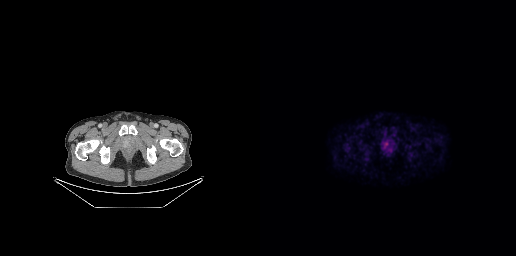
Coordinates are pixels of the whole 516×256 image, on the PET (right) panel. PSMA-avid tumor lesion bounding box (x0,y0,x1,y1): [386,140,388,145]. Small PSMA-avid focus (2 to 4 PET voxels across) near (center x, center y): (382, 145).
modality: PSMA PET/CT | tracer: 18F | view: axial | PET matrix: 256×256